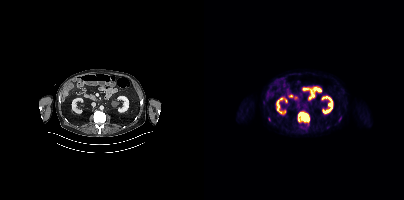
Two-panel axial: CT | PSMA PET, [18F]PSMA-1007 tracer. Acquired on Siemens Biograph mCT Flow 20. Slice position z = -1220 mm. PET matrix 200×200, 4.1 mm in-plane voxel size.
Coordinates are pixels of the whole 404×200 image, on the PET (right) panel. PSMA-avid tumor lesion bounding boxes:
| # | x0 | y0 | x1 | y1 |
|---|---|---|---|---|
| 1 | 298 | 112 | 309 | 121 |